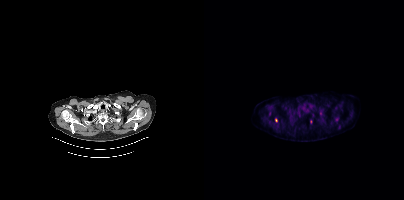
Coordinates are pixels of the whole 404×200 image, on the PET (right) panel. Small PSMA-avid foci (2 to 4 PET voxels across) near (center x, center y): (276, 120) | (336, 119) | (310, 121).
modality: PSMA PET/CT | tracer: 18F | view: axial | PET matrix: 200×200